Technique: Two-panel axial: CT | PSMA PET, 18F tracer. acquired on GE Discovery 690. PET matrix 256×256, 2.7 mm in-plane voxel size.
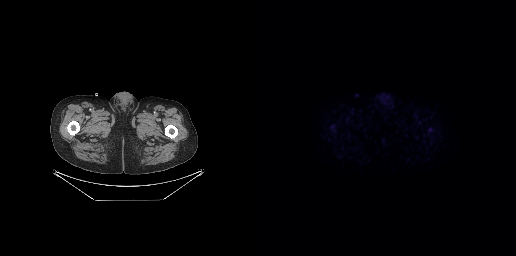
Findings: No tumor lesions annotated on this slice.